Left: CT. Right: PSMA PET, same axial level, 18F-PSMA tracer.
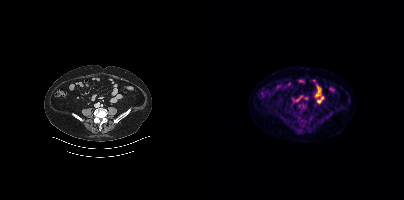
This slice has no annotated PSMA-avid lesion.